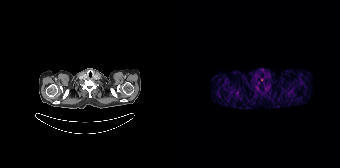
- Left: CT. Right: PSMA PET, same axial level, 68Ga tracer
- slice 168 of 195
Findings: Only PSMA-avid lesion pieces thinner than 2 PET voxels on this slice (not listed).